- Two-panel axial: CT | PSMA PET, 18F tracer
- acquired on Siemens Biograph 64-4R TruePoint
- the head region is masked for de-identification
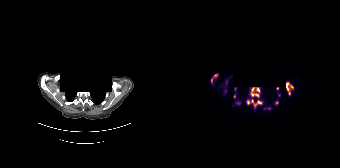
Findings: Coordinates are pixels of the whole 340×168 image, on the PET (right) panel. (showing 12 of 14 foci) PSMA-avid tumor lesion bounding boxes (x0, y0)-(x1, y1): (250, 87)-(260, 97) | (286, 82)-(293, 95) | (247, 99)-(261, 107) | (213, 74)-(217, 76) | (226, 80)-(227, 85) | (211, 78)-(212, 82) | (224, 89)-(226, 93). Small PSMA-avid foci (2 to 4 PET voxels across) near (center x, center y): (277, 88) | (234, 96) | (276, 102) | (234, 88) | (279, 94).